modality: PSMA PET/CT | tracer: [18F]PSMA-1007 | view: axial | PET matrix: 200×200
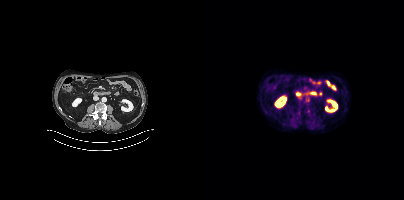
No tumor lesions annotated on this slice.